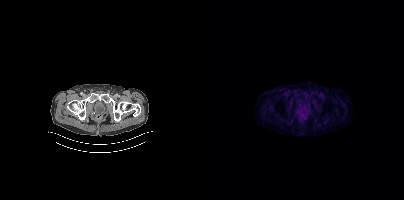
No PSMA-avid tumor lesions on this slice.